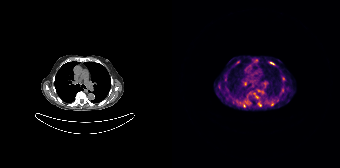
Coordinates are pixels of the whole 340×168 image, on the PET (right) panel. (showing 11 of 13 foci) PSMA-avid tumor lesion bounding boxes (x0, y0)-(x1, y1): (243, 98)-(249, 107) / (270, 101)-(274, 105). Small PSMA-avid foci (2 to 4 PET voxels across) near (center x, center y): (255, 60) / (245, 83) / (283, 78) / (282, 90) / (225, 79) / (259, 90) / (272, 63) / (277, 100) / (262, 91).